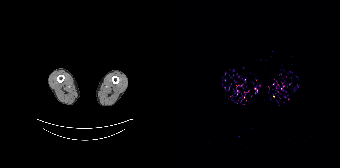
modality: PSMA PET/CT | tracer: 68Ga-PSMA | view: axial
No tumor lesions annotated on this slice.